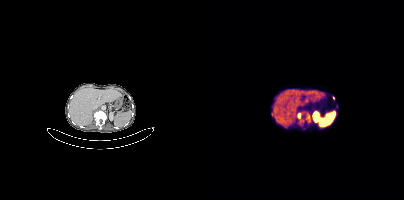
Coordinates are pixels of the whole 404×200 image, on the PET (right) panel. (showing 4 of 5 foci) PSMA-avid tumor lesion bounding boxes (x0, y0)-(x1, y1): (297, 112)-(303, 122) / (306, 113)-(310, 122) / (271, 112)-(273, 116). Small PSMA-avid focus (2 to 4 PET voxels across) near (center x, center y): (333, 97). Paired axial CT (left) and PSMA PET (right), 68Ga tracer.